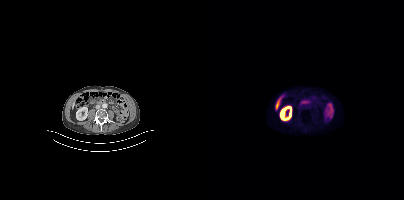
modality: PSMA PET/CT | tracer: 18F | view: axial
Negative for PSMA-avid disease on this slice.